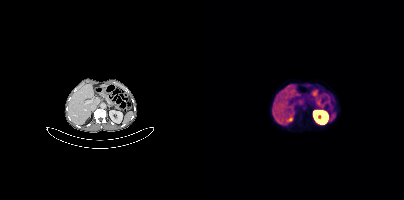
No tumor lesions annotated on this slice. Paired axial CT (left) and PSMA PET (right), 68Ga-PSMA tracer. Acquired on Siemens Biograph mCT Flow 20. PET matrix 200×200, 4.1 mm in-plane voxel size.